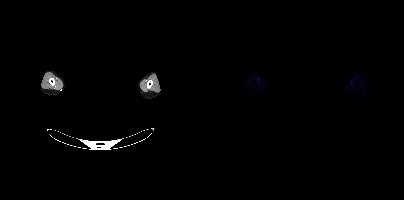
De-identified by setting a box covering the face to black before release.
No tumor lesions annotated on this slice.